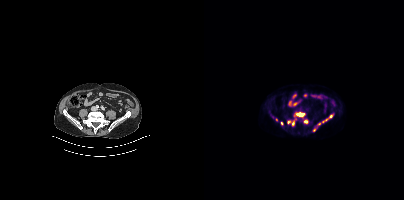
{"modality":"PSMA PET/CT","view":"axial","tracer":"18F","image_size":[404,200],"boxes_on":"pet_panel","coord_format":"x0,y0,x1,y1","partial":true,"lesion_bboxes":[[327,113,333,119],[297,113,304,116]],"small_foci_centers":[[293,123],[276,119],[289,122],[281,123],[314,130],[306,121]]}